modality: PSMA PET/CT | tracer: [18F]PSMA-1007 | view: axial | PET matrix: 200×200
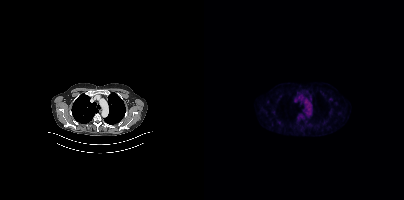
Negative for PSMA-avid disease on this slice.